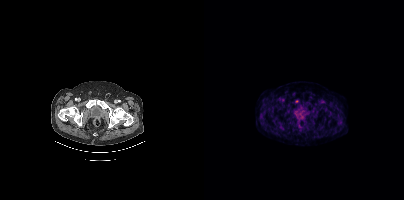
Coordinates are pixels of the whole 404×200 image, on the PET (right) panel. Small PSMA-avid focus (2 to 4 PET voxels across) near (center x, center y): (296, 101).